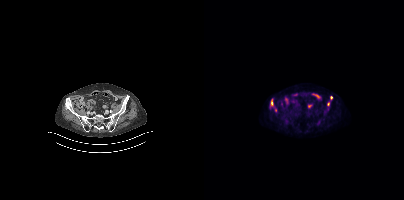
{"image_size":[404,200],"boxes_on":"pet_panel","coord_format":"x0,y0,x1,y1","lesion_bboxes":[[270,98,277,111],[330,96,332,100],[327,102,329,106]],"modality":"PSMA PET/CT","view":"axial","tracer":"18F-PSMA"}